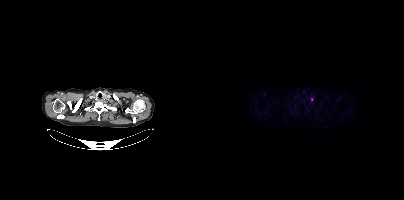
Two-panel axial: CT | PSMA PET, [18F]PSMA-1007 tracer. Slice 368 of 431. PET matrix 200×200, 4.1 mm in-plane voxel size. Coordinates are pixels of the whole 404×200 image, on the PET (right) panel. Small PSMA-avid focus (2 to 4 PET voxels across) near (center x, center y): (311, 99).